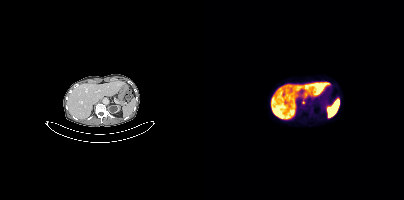
{"modality":"PSMA PET/CT","view":"axial","tracer":"18F","image_size":[404,200],"boxes_on":"pet_panel","coord_format":"x0,y0,x1,y1","lesion_bboxes":[],"small_foci_centers":[[303,102]]}